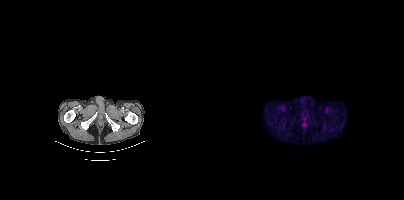
Left: CT. Right: PSMA PET, same axial level, 18F-PSMA tracer. Acquired on Siemens Biograph mCT Flow 20. PET matrix 200×200, 4.1 mm in-plane voxel size. No PSMA-avid tumor lesions on this slice.